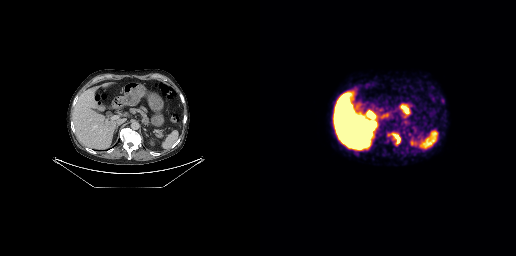
Left: CT. Right: PSMA PET, same axial level, [18F]PSMA-1007 tracer. Slice 157 of 263. PET matrix 256×256, 2.7 mm in-plane voxel size. Coordinates are pixels of the whole 516×256 image, on the PET (right) panel. PSMA-avid tumor lesion bounding boxes (x1, y1, x2, y2): x1=388 y1=132 x2=400 y2=145 | x1=441 y1=98 x2=444 y2=103 | x1=355 y1=150 x2=360 y2=151.